Technique: Paired axial CT (left) and PSMA PET (right), [18F]PSMA-1007 tracer. acquired on Siemens Biograph mCT Flow 20. PET matrix 200×200, 4.1 mm in-plane voxel size.
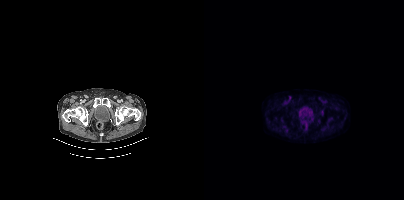
Findings: No PSMA-avid tumor lesions on this slice.